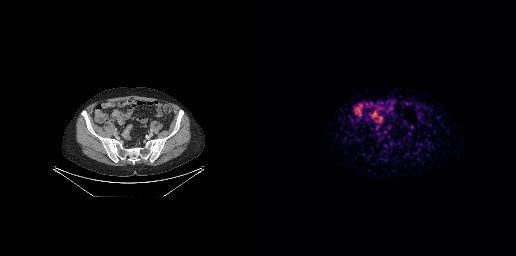
{"modality":"PSMA PET/CT","view":"axial","tracer":"68Ga-PSMA","image_size":[516,256],"boxes_on":"pet_panel","coord_format":"x0,y0,x1,y1","psma_avid_lesions":false}